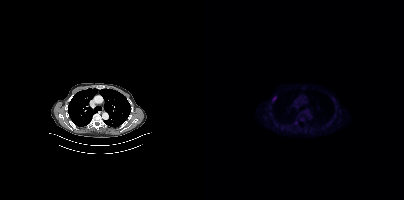
Coordinates are pixels of the whole 404×200 image, on the PET (right) panel. PSMA-avid tumor lesion bounding box (x0, y0)-(x1, y1): (272, 96)-(276, 101).